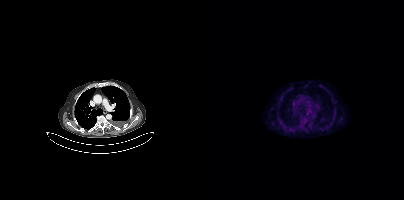
No tumor lesions annotated on this slice. Left: CT. Right: PSMA PET, same axial level, 18F tracer. Slice position z = -1076 mm.